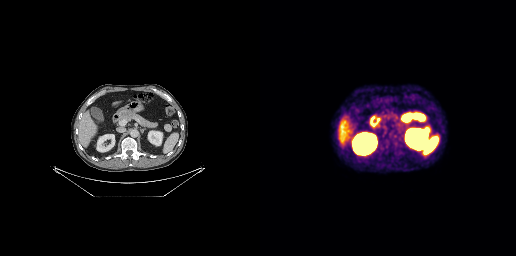
{"modality":"PSMA PET/CT","view":"axial","tracer":"[68Ga]Ga-PSMA-11","image_size":[516,256],"boxes_on":"pet_panel","coord_format":"x0,y0,x1,y1","lesion_bboxes":[[425,127,429,133]]}